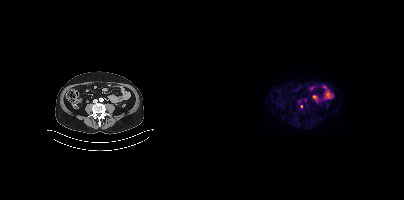
Coordinates are pixels of the whole 404×200 image, on the PET (right) panel. Small PSMA-avid focus (2 to 4 PET voxels across) near (center x, center y): (301, 106). Paired axial CT (left) and PSMA PET (right), 18F tracer.